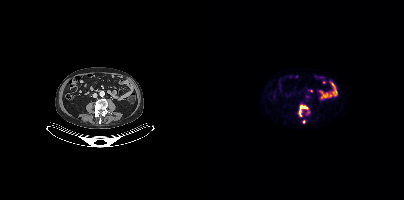
{"modality":"PSMA PET/CT","view":"axial","tracer":"18F","image_size":[404,200],"boxes_on":"pet_panel","coord_format":"x0,y0,x1,y1","lesion_bboxes":[[298,105,307,116]],"small_foci_centers":[[303,121]]}